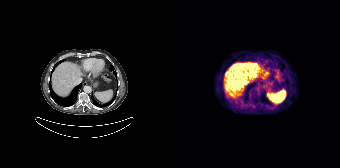
Technique: Paired axial CT (left) and PSMA PET (right), 68Ga tracer. slice 128 of 195. PET matrix 168×168, 4.1 mm in-plane voxel size.
Findings: Coordinates are pixels of the whole 340×168 image, on the PET (right) panel. (showing 4 of 5 foci) PSMA-avid tumor lesion bounding boxes (x0,y0,x1,y1): [235,79,246,86]; [241,63,251,69]; [255,71,256,75]. Small PSMA-avid focus (2 to 4 PET voxels across) near (center x, center y): (238, 63).